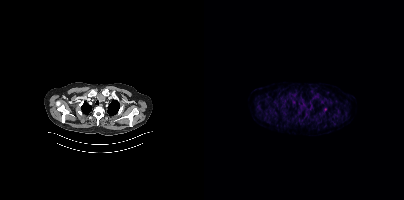
Left: CT. Right: PSMA PET, same axial level, [18F]PSMA-1007 tracer. Slice position z = 220 mm. PET matrix 200×200, 4.1 mm in-plane voxel size. Coordinates are pixels of the whole 404×200 image, on the PET (right) panel. Small PSMA-avid focus (2 to 4 PET voxels across) near (center x, center y): (325, 109).